Technique: Two-panel axial: CT | PSMA PET, [18F]PSMA-1007 tracer. acquired on Siemens Biograph mCT Flow 20. PET matrix 200×200, 4.1 mm in-plane voxel size.
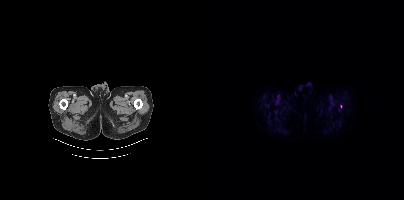
Findings: Coordinates are pixels of the whole 404×200 image, on the PET (right) panel. Small PSMA-avid focus (2 to 4 PET voxels across) near (center x, center y): (340, 106).